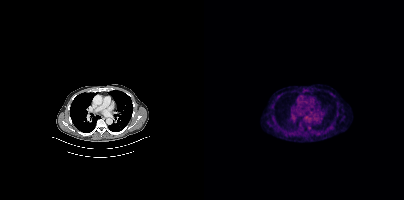
modality: PSMA PET/CT | tracer: 18F | view: axial | PET matrix: 200×200
Negative for PSMA-avid disease on this slice.